modality: PSMA PET/CT | tracer: 18F-PSMA | view: axial
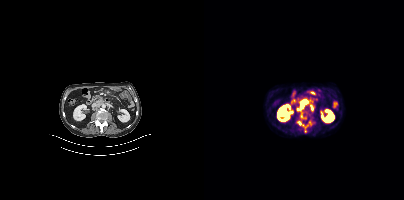
Coordinates are pixels of the whole 404×200 image, on the PET (right) panel. (showing 4 of 5 foci) PSMA-avid tumor lesion bounding boxes (x0,y0,x1,y1): [297,121,311,132] [297,100,307,111]. Small PSMA-avid foci (2 to 4 PET voxels across) near (center x, center y): (301, 115) (311, 109).